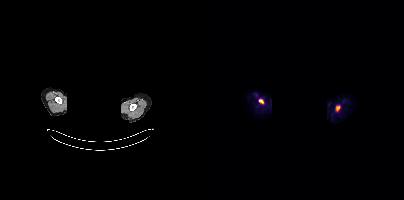
{"image_size":[404,200],"boxes_on":"pet_panel","coord_format":"x0,y0,x1,y1","lesion_bboxes":[[336,105,340,111],[259,99,263,103]],"modality":"PSMA PET/CT","view":"axial","tracer":"18F-PSMA","de-identification":"face masked with black rectangle"}